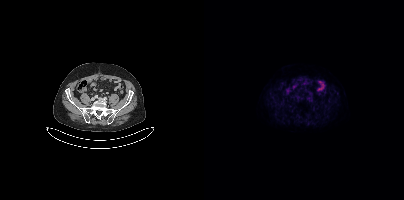
This slice has no annotated PSMA-avid lesion.
modality: PSMA PET/CT | tracer: [18F]PSMA-1007 | view: axial | PET matrix: 200×200